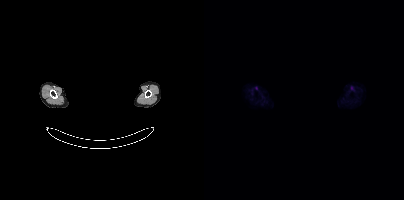
Face de-identified by blanking a block of the head. Left: CT. Right: PSMA PET, same axial level, [18F]PSMA-1007 tracer. Acquired on Siemens Biograph mCT Flow 20. Slice position z = -1042 mm. No tumor lesions annotated on this slice.